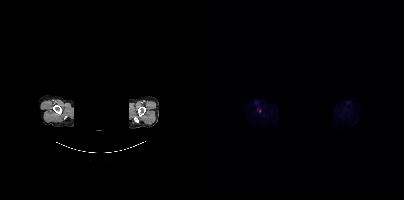
{"modality":"PSMA PET/CT","view":"axial","tracer":"18F","image_size":[404,200],"boxes_on":"pet_panel","coord_format":"x0,y0,x1,y1","de-identification":"head region blanked (face removed)","lesion_bboxes":[],"small_foci_centers":[[259,111]]}